Technique: Left: CT. Right: PSMA PET, same axial level, [18F]PSMA-1007 tracer. slice 21 of 381. PET matrix 200×200, 4.1 mm in-plane voxel size.
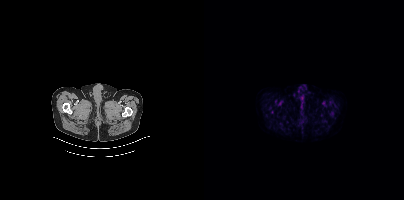
Findings: This slice has no annotated PSMA-avid lesion.